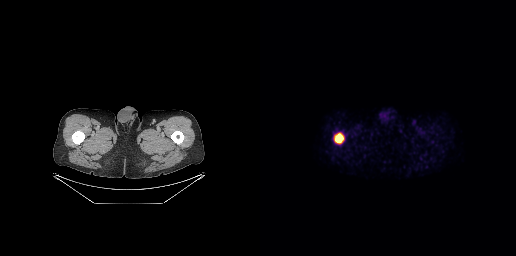
Coordinates are pixels of the whole 516×256 image, on the PET (right) panel. PSMA-avid tumor lesion bounding box (x0,y0,x1,y1): [334,133,344,143].